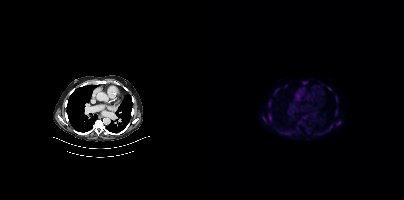
Coordinates are pixels of the whole 404×200 image, on the PET (right) panel. (showing 12 of 13 foci) PSMA-avid tumor lesion bounding boxes (x0,y0,x1,y1): [268,100,271,106]; [269,114,271,120]; [298,121,302,123]; [263,117,265,121]; [275,88,278,92]; [336,96,337,101]. Small PSMA-avid foci (2 to 4 PET voxels across) near (center x, center y): (330, 88); (304, 82); (338, 122); (336, 112); (297, 128); (305, 116).